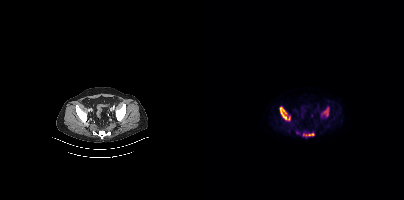
{"modality":"PSMA PET/CT","view":"axial","tracer":"18F","image_size":[404,200],"boxes_on":"pet_panel","coord_format":"x0,y0,x1,y1","partial":true,"lesion_bboxes":[[280,107,289,119],[323,107,328,116],[308,133,313,135]]}